Left: CT. Right: PSMA PET, same axial level, [18F]PSMA-1007 tracer. Acquired on Siemens Biograph mCT Flow 20. Slice 327 of 421. PET matrix 200×200, 4.1 mm in-plane voxel size.
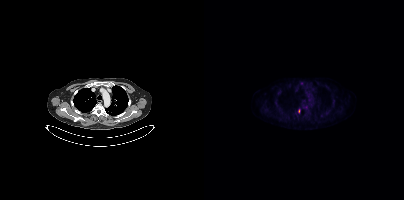
Coordinates are pixels of the whole 404×200 image, on the PET (right) panel. (showing 1 of 2 foci) Small PSMA-avid focus (2 to 4 PET voxels across) near (center x, center y): (298, 110).